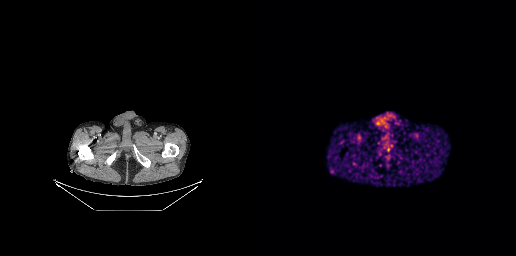
This slice has no annotated PSMA-avid lesion.
modality: PSMA PET/CT | tracer: 68Ga-PSMA | view: axial